- Left: CT. Right: PSMA PET, same axial level, 18F tracer
- PET matrix 200×200, 4.1 mm in-plane voxel size
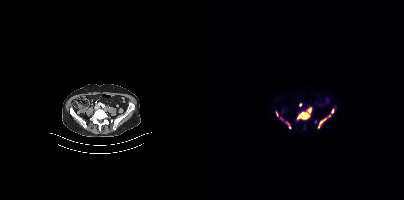
Findings: Coordinates are pixels of the whole 404×200 image, on the PET (right) panel. PSMA-avid tumor lesion bounding boxes (x0,y0,x1,y1): [297,112,309,119], [318,118,326,128], [308,108,311,112], [331,109,333,113]. Small PSMA-avid foci (2 to 4 PET voxels across) near (center x, center y): (300, 105), (277, 113), (287, 123), (329, 115), (280, 116), (289, 127).